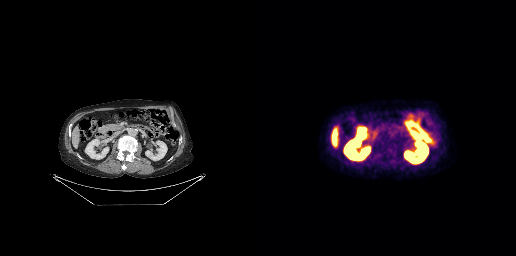
{"modality":"PSMA PET/CT","view":"axial","tracer":"18F","image_size":[516,256],"boxes_on":"pet_panel","coord_format":"x0,y0,x1,y1","psma_avid_lesions":false}